Technique: Two-panel axial: CT | PSMA PET, 18F tracer. PET matrix 200×200, 4.1 mm in-plane voxel size.
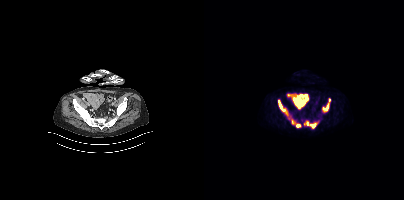
Findings: Coordinates are pixels of the whole 404×200 image, on the PET (right) panel. (showing 7 of 8 foci) PSMA-avid tumor lesion bounding boxes (x0, y0)-(x1, y1): (278, 100)-(288, 115); (323, 104)-(328, 112); (310, 124)-(315, 128); (291, 119)-(295, 124); (304, 122)-(308, 124). Small PSMA-avid foci (2 to 4 PET voxels across) near (center x, center y): (298, 125); (329, 100).